Technique: Left: CT. Right: PSMA PET, same axial level, [18F]PSMA-1007 tracer. acquired on Siemens Biograph mCT Flow 20.
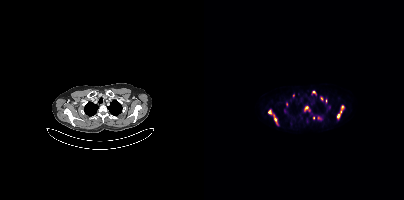
Findings: Coordinates are pixels of the whole 404×200 image, on the PET (right) panel. (showing 9 of 14 foci) PSMA-avid tumor lesion bounding boxes (x1, y1, x2, y2): x1=268 y1=110 x2=278 y2=125; x1=340 y1=105 x2=343 y2=110; x1=337 y1=112 x2=341 y2=118; x1=317 y1=116 x2=321 y2=119; x1=305 y1=106 x2=308 y2=110. Small PSMA-avid foci (2 to 4 PET voxels across) near (center x, center y): (313, 92); (321, 98); (286, 104); (293, 95).